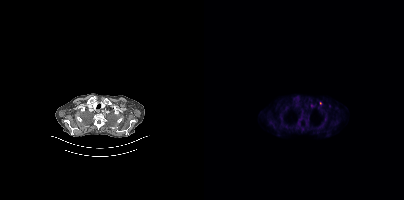
Coordinates are pixels of the whole 404×200 image, on the PET (right) panel. (showing 2 of 3 foci) Small PSMA-avid foci (2 to 4 PET voxels across) near (center x, center y): (320, 103); (311, 105).
modality: PSMA PET/CT | tracer: [18F]PSMA-1007 | view: axial | PET matrix: 200×200